Paired axial CT (left) and PSMA PET (right), 18F tracer.
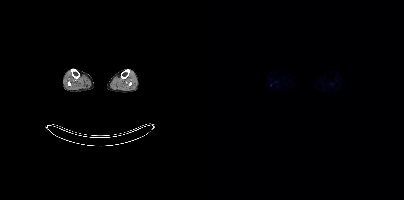
No tumor lesions annotated on this slice.